Technique: Two-panel axial: CT | PSMA PET, 68Ga tracer. acquired on Siemens Biograph 64-4R TruePoint.
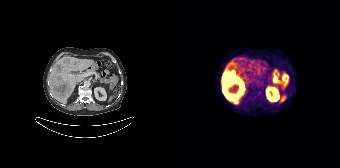
Findings: Coordinates are pixels of the whole 340×168 image, on the PET (right) panel. PSMA-avid tumor lesion bounding box (x1, y1, x2, y2): x1=222 y1=71 x2=243 y2=103.